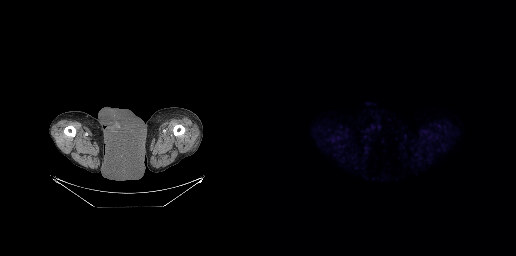
Negative for PSMA-avid disease on this slice. Paired axial CT (left) and PSMA PET (right), 18F tracer. Acquired on GE Discovery 690.